modality: PSMA PET/CT | tracer: 18F-PSMA | view: axial
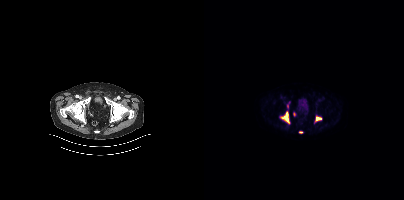
Coordinates are pixels of the whole 404×200 image, on the PET (right) panel. (showing 4 of 5 foci) PSMA-avid tumor lesion bounding boxes (x0,y0,x1,y1): [281,112,289,123], [316,117,321,120]. Small PSMA-avid foci (2 to 4 PET voxels across) near (center x, center y): (300, 132), (294, 113).